Two-panel axial: CT | PSMA PET, 18F-PSMA tracer. Slice 213 of 407.
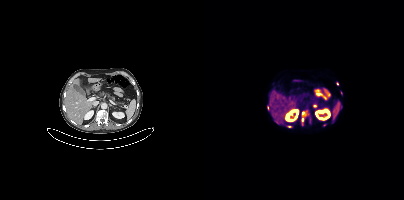
Coordinates are pixels of the whole 404×200 image, on the PET (right) panel. (showing 6 of 9 foci) PSMA-avid tumor lesion bounding box (x0,y0,x1,y1): [301,111,307,125]. Small PSMA-avid foci (2 to 4 PET voxels across) near (center x, center y): (314, 106), (324, 125), (267, 107), (289, 126), (337, 83).